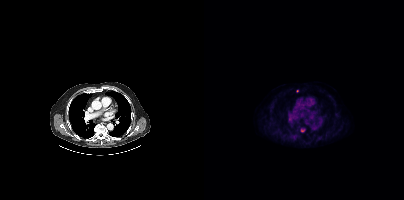
- Left: CT. Right: PSMA PET, same axial level, [18F]PSMA-1007 tracer
- slice position z = -526 mm
Findings: Only PSMA-avid lesion pieces thinner than 2 PET voxels on this slice (not listed).